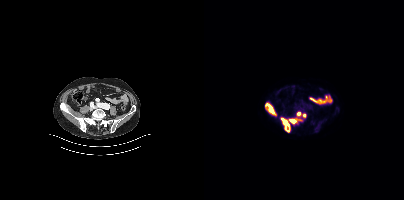
Coordinates are pixels of the whole 404×200 image, on the PET (right) panel. PSMA-avid tumor lesion bounding boxes (x0, y0)-(x1, y1): (265, 103)-(276, 115) | (281, 118)-(290, 131) | (289, 119)-(301, 123). Small PSMA-avid foci (2 to 4 PET voxels across) near (center x, center y): (298, 113) | (304, 115). Paired axial CT (left) and PSMA PET (right), 18F tracer. Slice 141 of 423. PET matrix 200×200, 4.1 mm in-plane voxel size.